Paired axial CT (left) and PSMA PET (right), 18F-PSMA tracer. Acquired on Siemens Biograph mCT Flow 20. Slice position z = -824 mm.
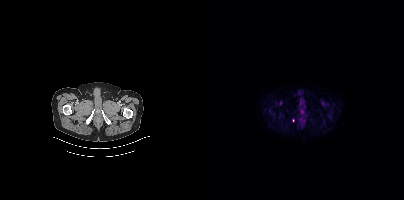
Coordinates are pixels of the whole 404×200 image, on the PET (right) panel. Small PSMA-avid focus (2 to 4 PET voxels across) near (center x, center y): (293, 120).